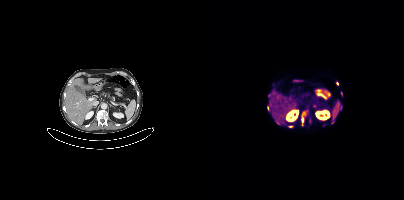
Coordinates are pixels of the whole 404×200 image, on the PET (right) panel. (showing 8 of 10 foci) PSMA-avid tumor lesion bounding boxes (x0,y0,x1,y1): [301,111,305,122] [267,106,268,110]. Small PSMA-avid foci (2 to 4 PET voxels across) near (center x, center y): (290, 126) (337, 83) (341, 107) (341, 93) (333, 122) (278, 123).